Left: CT. Right: PSMA PET, same axial level, 18F tracer. Slice position z = -1430 mm. PET matrix 200×200, 4.1 mm in-plane voxel size.
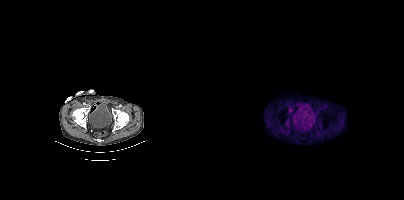
This slice has no annotated PSMA-avid lesion.